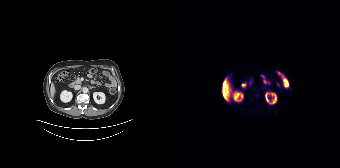
Findings: Negative for PSMA-avid disease on this slice.
Technique: Two-panel axial: CT | PSMA PET, 18F tracer. slice 111 of 195.